Paired axial CT (left) and PSMA PET (right), 18F tracer. PET matrix 200×200, 4.1 mm in-plane voxel size.
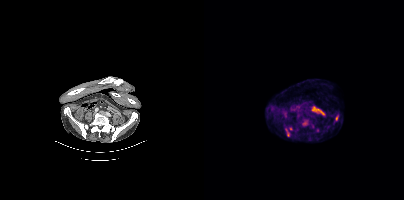
Coordinates are pixels of the whole 404×200 image, on the PET (right) panel. (showing 2 of 5 foci) PSMA-avid tumor lesion bounding boxes (x0, y0)-(x1, y1): (302, 121)-(307, 125); (285, 128)-(288, 135).